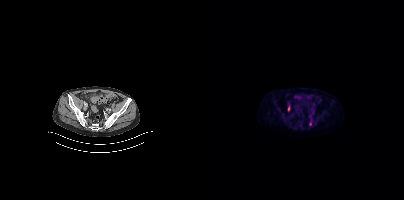
Findings: Coordinates are pixels of the whole 404×200 image, on the PET (right) panel. Small PSMA-avid focus (2 to 4 PET voxels across) near (center x, center y): (310, 123).
- Two-panel axial: CT | PSMA PET, 18F-PSMA tracer